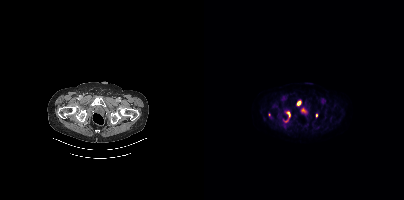
Technique: Paired axial CT (left) and PSMA PET (right), [18F]PSMA-1007 tracer. PET matrix 200×200, 4.1 mm in-plane voxel size.
Findings: Coordinates are pixels of the whole 404×200 image, on the PET (right) panel. PSMA-avid tumor lesion bounding box (x1, y1, x2, y2): x1=297 y1=101 x2=300 y2=105. Small PSMA-avid foci (2 to 4 PET voxels across) near (center x, center y): (316, 115); (288, 113); (269, 114).